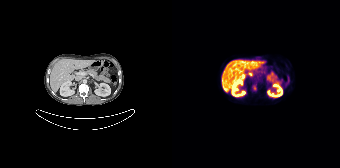
Paired axial CT (left) and PSMA PET (right), 18F-PSMA tracer. PET matrix 168×168, 4.1 mm in-plane voxel size.
Coordinates are pixels of the whole 340×168 image, on the PET (right) panel. PSMA-avid tumor lesion bounding boxes:
| # | x0 | y0 | x1 | y1 |
|---|---|---|---|---|
| 1 | 252 | 84 | 256 | 90 |